Left: CT. Right: PSMA PET, same axial level, 18F-PSMA tracer. Slice position z = 144 mm.
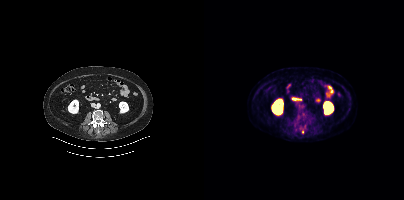
Coordinates are pixels of the whole 404×200 image, on the PET (right) panel. Small PSMA-avid focus (2 to 4 PET voxels across) near (center x, center y): (302, 131).